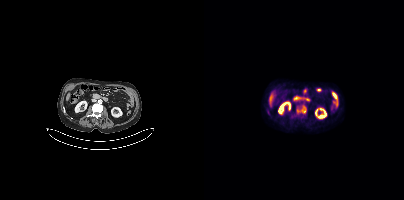
Coordinates are pixels of the whole 404×200 image, on the PET (right) panel. PSMA-avid tumor lesion bounding box (x0, y0)-(x1, y1): (296, 105)-(306, 113). Two-panel axial: CT | PSMA PET, 18F-PSMA tracer. PET matrix 200×200, 4.1 mm in-plane voxel size.